Technique: Two-panel axial: CT | PSMA PET, 68Ga tracer. acquired on Siemens Biograph mCT Flow 20. slice position z = 925 mm. PET matrix 200×200, 4.1 mm in-plane voxel size.
Note: De-identified by setting a box covering the face to black before release.
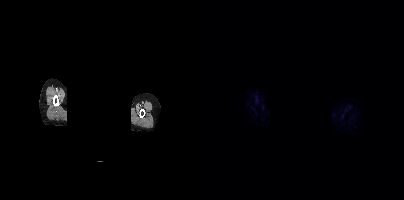
Findings: This slice has no annotated PSMA-avid lesion.